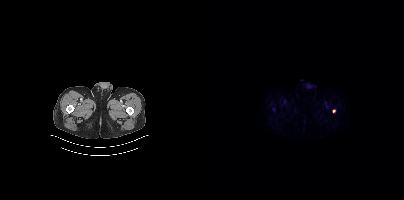
{"image_size":[404,200],"boxes_on":"pet_panel","coord_format":"x0,y0,x1,y1","lesion_bboxes":[],"small_foci_centers":[[333,111]],"modality":"PSMA PET/CT","view":"axial","tracer":"18F-PSMA"}